Technique: Paired axial CT (left) and PSMA PET (right), [18F]PSMA-1007 tracer. PET matrix 200×200, 4.1 mm in-plane voxel size.
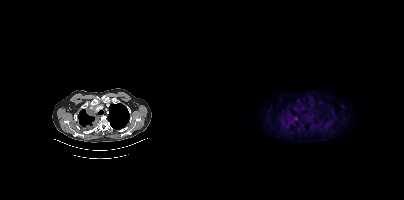
Findings: Coordinates are pixels of the whole 404×200 image, on the PET (right) panel. PSMA-avid tumor lesion bounding box (x0, y0)-(x1, y1): (293, 117)-(297, 120).